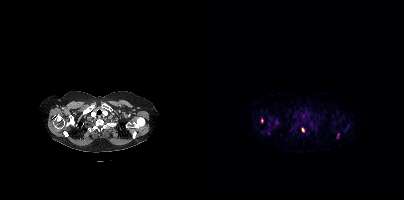
Coordinates are pixels of the whole 404×200 image, on the PET (right) panel. Small PSMA-avid foci (2 to 4 PET voxels across) near (center x, center y): (303, 129); (262, 120); (338, 134).